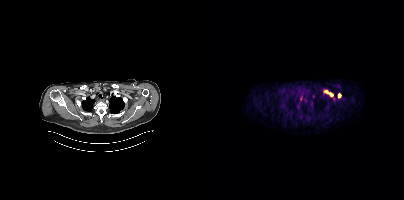
Paired axial CT (left) and PSMA PET (right), 68Ga tracer. Slice 357 of 429. Coordinates are pixels of the whole 404×200 image, on the PET (right) panel. Small PSMA-avid foci (2 to 4 PET voxels across) near (center x, center y): (331, 94); (326, 91); (339, 95).